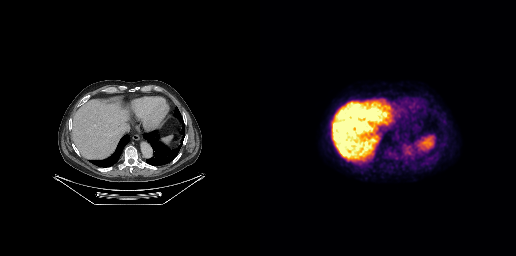
No tumor lesions annotated on this slice.